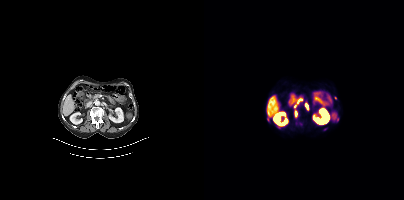
Coordinates are pixels of the whole 404×200 image, on the PET (right) panel. PSMA-avid tumor lesion bounding boxes:
| # | x0 | y0 | x1 | y1 |
|---|---|---|---|---|
| 1 | 295 | 99 | 302 | 106 |
| 2 | 295 | 111 | 297 | 117 |
| 3 | 305 | 103 | 308 | 109 |
| 4 | 336 | 116 | 338 | 120 |
Small PSMA-avid foci (2 to 4 PET voxels across) near (center x, center y): (324, 129); (268, 119); (300, 124).
Paired axial CT (left) and PSMA PET (right), 68Ga tracer. Acquired on Siemens Biograph mCT Flow 20.